Technique: Left: CT. Right: PSMA PET, same axial level, [18F]PSMA-1007 tracer. acquired on Siemens Biograph mCT Flow 20. PET matrix 200×200, 4.1 mm in-plane voxel size.
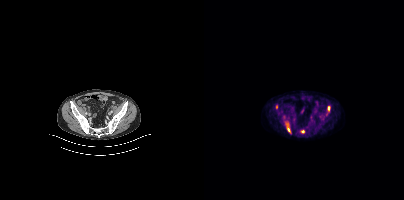
Findings: Coordinates are pixels of the whole 404×200 image, on the PET (right) panel. PSMA-avid tumor lesion bounding boxes (x0,y0,x1,y1): [287,126,290,132], [328,106,329,110]. Small PSMA-avid focus (2 to 4 PET voxels across) near (center x, center y): (302, 131).